- Left: CT. Right: PSMA PET, same axial level, 18F tracer
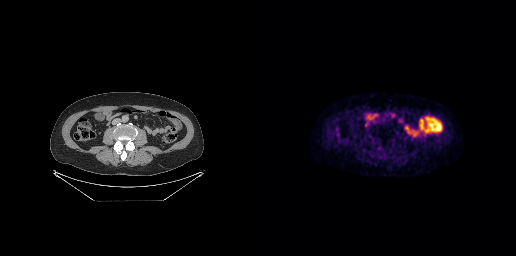
Findings: Negative for PSMA-avid disease on this slice.